- Two-panel axial: CT | PSMA PET, 18F-PSMA tracer
- PET matrix 256×256, 2.7 mm in-plane voxel size
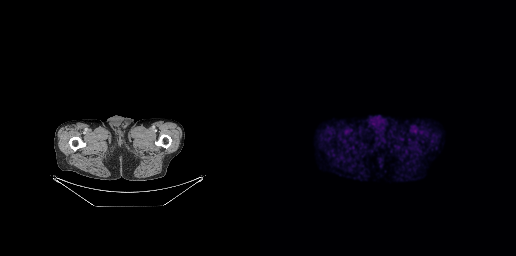
Findings: No tumor lesions annotated on this slice.